Left: CT. Right: PSMA PET, same axial level, 18F-PSMA tracer. Acquired on Siemens Biograph mCT Flow 20. Slice position z = -524 mm.
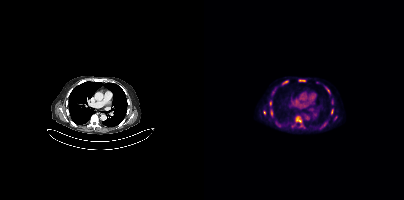
Coordinates are pixels of the whole 404×200 image, on the PET (right) panel. PSMA-avid tumor lesion bounding boxes (partial; 1 more focus not listed):
| # | x0 | y0 | x1 | y1 |
|---|---|---|---|---|
| 1 | 296 | 116 | 301 | 121 |
| 2 | 282 | 80 | 288 | 84 |
| 3 | 299 | 79 | 305 | 81 |
| 4 | 270 | 110 | 272 | 115 |
| 5 | 269 | 101 | 271 | 105 |
| 6 | 331 | 109 | 333 | 114 |
Small PSMA-avid foci (2 to 4 PET voxels across) near (center x, center y): (323, 125); (302, 126); (264, 112); (328, 92).